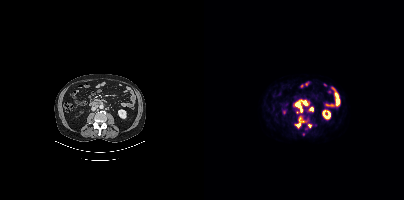
{"modality":"PSMA PET/CT","view":"axial","tracer":"[18F]PSMA-1007","image_size":[404,200],"boxes_on":"pet_panel","coord_format":"x0,y0,x1,y1","partial":true,"lesion_bboxes":[[297,100,309,112],[296,117,304,127],[308,106,313,111]],"small_foci_centers":[[309,125]]}